Privacy masking over the head, with the pixels inside a rectangle set to black.
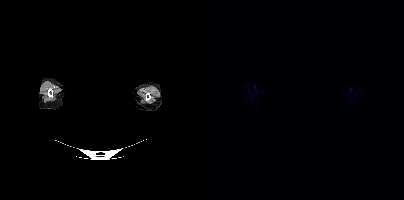
This slice has no annotated PSMA-avid lesion.